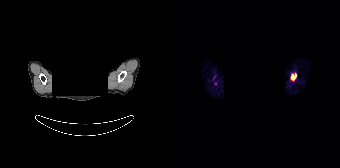
Left: CT. Right: PSMA PET, same axial level, [68Ga]Ga-PSMA-11 tracer. Acquired on Siemens Biograph 64-4R TruePoint. Privacy masking over the head, with the pixels inside a rectangle set to black. Coordinates are pixels of the whole 340×168 image, on the PET (right) panel. PSMA-avid tumor lesion bounding box (x0,y0,x1,y1): [291,73,296,79].